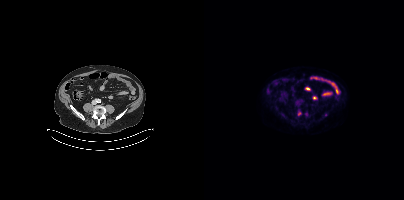
Coordinates are pixels of the whole 404×200 image, on the PET (right) panel. Small PSMA-avid foci (2 to 4 PET voxels across) near (center x, center y): (326, 115) | (299, 113).